Paired axial CT (left) and PSMA PET (right), 18F tracer. PET matrix 200×200, 4.1 mm in-plane voxel size.
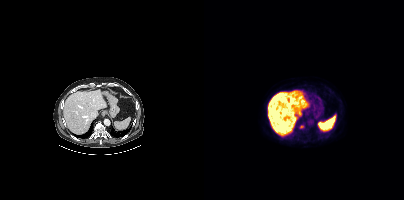
Coordinates are pixels of the whole 404×200 image, on the PET (right) panel. Small PSMA-avid focus (2 to 4 PET voxels across) near (center x, center y): (301, 126).